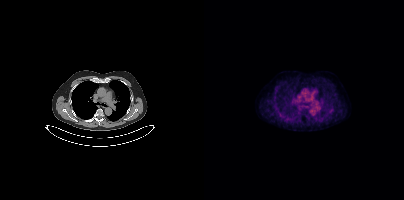
Left: CT. Right: PSMA PET, same axial level, 18F tracer. PET matrix 200×200, 4.1 mm in-plane voxel size. Only PSMA-avid lesion pieces thinner than 2 PET voxels on this slice (not listed).